Paired axial CT (left) and PSMA PET (right), [18F]PSMA-1007 tracer. Acquired on Siemens Biograph mCT Flow 20. PET matrix 200×200, 4.1 mm in-plane voxel size.
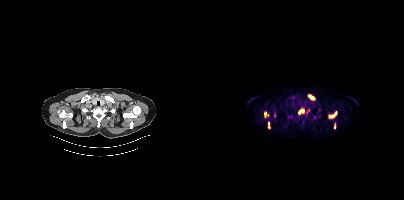
Coordinates are pixels of the whole 404×200 image, on the PET (right) panel. PSMA-avid tumor lesion bounding boxes:
| # | x0 | y0 | x1 | y1 |
|---|---|---|---|---|
| 1 | 328 | 111 | 337 | 118 |
| 2 | 308 | 94 | 315 | 100 |
| 3 | 298 | 109 | 304 | 114 |
| 4 | 264 | 111 | 268 | 117 |
| 5 | 268 | 122 | 269 | 128 |
| 6 | 334 | 124 | 335 | 128 |
Small PSMA-avid focus (2 to 4 PET voxels across) near (center x, center y): (308, 110).